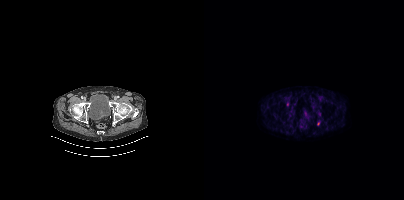
{"modality":"PSMA PET/CT","view":"axial","tracer":"[18F]PSMA-1007","image_size":[404,200],"boxes_on":"pet_panel","coord_format":"x0,y0,x1,y1","lesion_bboxes":[],"small_foci_centers":[[318,123],[287,104]]}